Left: CT. Right: PSMA PET, same axial level, 68Ga tracer. Slice 12 of 165. PET matrix 168×168, 4.1 mm in-plane voxel size.
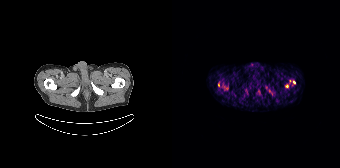
Coordinates are pixels of the whole 340×168 image, on the PET (right) panel. PSMA-avid tumor lesion bounding boxes (partial; 1 more focus not listed):
| # | x0 | y0 | x1 | y1 |
|---|---|---|---|---|
| 1 | 222 | 84 | 228 | 90 |
| 2 | 218 | 82 | 219 | 86 |
Small PSMA-avid foci (2 to 4 PET voxels across) near (center x, center y): (294, 82); (287, 86).